Technique: Paired axial CT (left) and PSMA PET (right), [18F]PSMA-1007 tracer. acquired on Siemens Biograph mCT Flow 20. PET matrix 200×200, 4.1 mm in-plane voxel size.
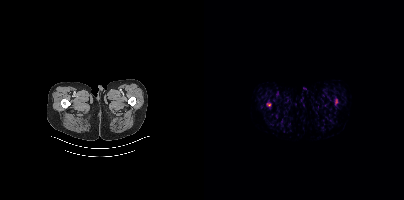
Findings: Coordinates are pixels of the whole 404×200 image, on the PET (right) panel. PSMA-avid tumor lesion bounding boxes (x0, y0)-(x1, y1): (266, 103)-(271, 106) / (336, 99)-(337, 103).